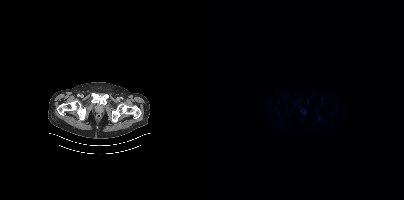
Paired axial CT (left) and PSMA PET (right), [18F]PSMA-1007 tracer. Acquired on Siemens Biograph mCT Flow 20. Slice position z = -1002 mm. PET matrix 200×200, 4.1 mm in-plane voxel size. No PSMA-avid tumor lesions on this slice.